- Two-panel axial: CT | PSMA PET, 18F tracer
- PET matrix 200×200, 4.1 mm in-plane voxel size
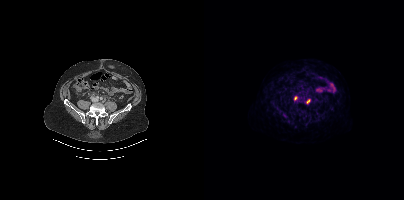
Findings: Coordinates are pixels of the whole 404×200 image, on the PET (right) panel. PSMA-avid tumor lesion bounding box (x0, y0)-(x1, y1): (294, 96)-(297, 100). Small PSMA-avid focus (2 to 4 PET voxels across) near (center x, center y): (307, 102).